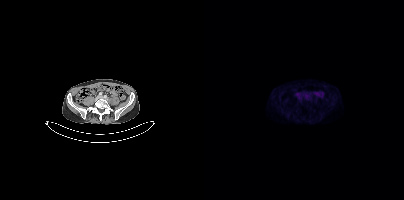
modality: PSMA PET/CT | tracer: 18F-PSMA | view: axial
No tumor lesions annotated on this slice.